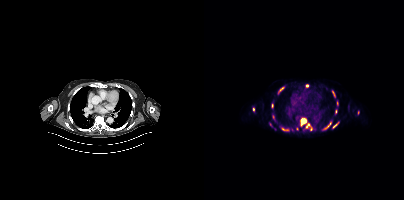
{"modality":"PSMA PET/CT","view":"axial","tracer":"[18F]PSMA-1007","image_size":[404,200],"boxes_on":"pet_panel","coord_format":"x0,y0,x1,y1","partial":true,"lesion_bboxes":[[300,118,306,125],[306,123,312,130],[280,86,284,91],[282,128,288,130],[332,91,335,97],[333,122,338,127],[272,115,274,119]],"small_foci_centers":[[329,123],[324,128],[336,111],[307,85],[337,102],[272,105],[253,109],[358,112]]}